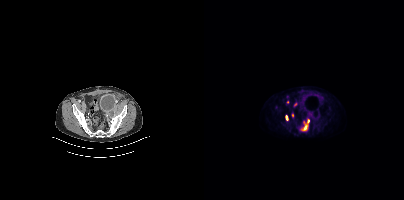
Coordinates are pixels of the whole 404×200 image, on the PET (right) panel. (showing 3 of 5 foci) PSMA-avid tumor lesion bounding boxes (x0,y0,x1,y1): [301,119,309,129], [285,115,288,120]. Small PSMA-avid focus (2 to 4 PET voxels across) near (center x, center y): (292, 115).
modality: PSMA PET/CT | tracer: [18F]PSMA-1007 | view: axial | PET matrix: 200×200